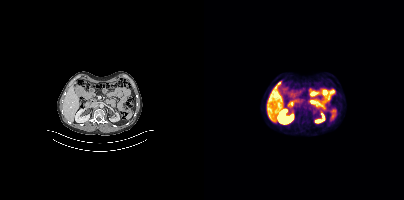
No tumor lesions annotated on this slice. Two-panel axial: CT | PSMA PET, [18F]PSMA-1007 tracer. Slice position z = -1218 mm. PET matrix 200×200, 4.1 mm in-plane voxel size.